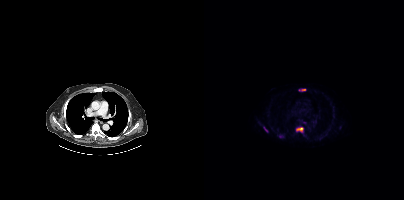
Coordinates are pixels of the whole 404×200 image, on the PET (right) panel. PSMA-avid tumor lesion bounding boxes (partial; 1 more focus not listed):
| # | x0 | y0 | x1 | y1 |
|---|---|---|---|---|
| 1 | 296 | 127 | 303 | 132 |
| 2 | 263 | 127 | 268 | 132 |
| 3 | 299 | 89 | 305 | 90 |
Paired axial CT (left) and PSMA PET (right), 18F tracer. Acquired on Siemens Biograph mCT Flow 20. Slice 388 of 508.